Technique: Two-panel axial: CT | PSMA PET, [18F]PSMA-1007 tracer. acquired on Siemens Biograph mCT Flow 20. slice 23 of 401.
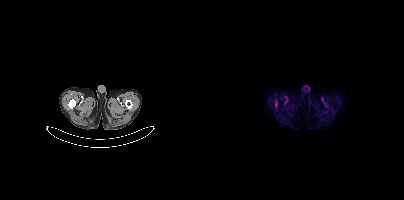
Findings: Coordinates are pixels of the whole 404×200 image, on the PET (right) panel. PSMA-avid tumor lesion bounding box (x1, y1, x2, y2): x1=275 y1=102 x2=277 y2=106.